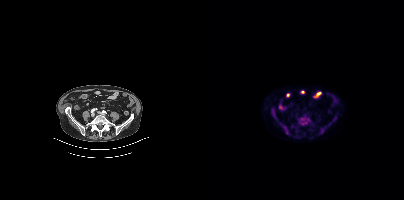
Coordinates are pixels of the whole 404×200 image, on the PET (right) panel. (showing 2 of 3 foci) PSMA-avid tumor lesion bounding boxes (x0, y0)-(x1, y1): (299, 115)-(309, 125) / (279, 123)-(285, 131).